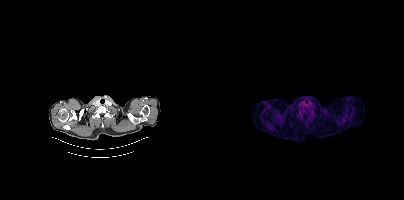
This slice has no annotated PSMA-avid lesion.
modality: PSMA PET/CT | tracer: 18F | view: axial | PET matrix: 200×200